modality: PSMA PET/CT | tracer: 18F-PSMA | view: axial | PET matrix: 200×200 | de-identification: privacy mask over head
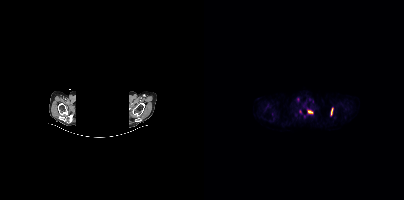
Coordinates are pixels of the whole 404×200 image, on the PET (right) panel. (showing 2 of 4 foci) PSMA-avid tumor lesion bounding boxes (x0,y0,x1,y1): [308,110,312,113]; [331,108,333,115].